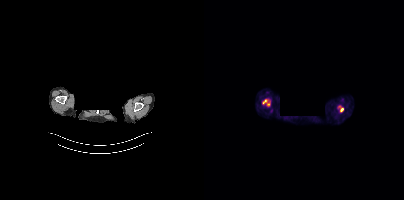
modality: PSMA PET/CT | tracer: 18F-PSMA | view: axial | de-identification: head region blacked out before release
Negative for PSMA-avid disease on this slice.